Technique: Paired axial CT (left) and PSMA PET (right), [68Ga]Ga-PSMA-11 tracer.
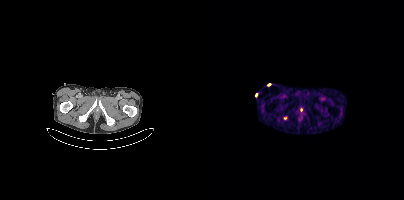
Findings: Coordinates are pixels of the whole 404×200 image, on the PET (right) panel. Small PSMA-avid focus (2 to 4 PET voxels across) near (center x, center y): (285, 118).